Left: CT. Right: PSMA PET, same axial level, [18F]PSMA-1007 tracer.
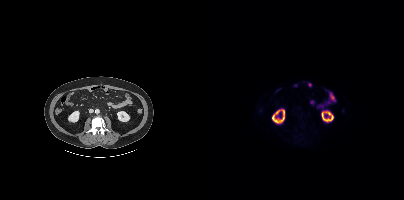
Negative for PSMA-avid disease on this slice.